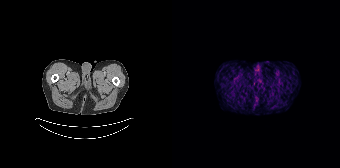
Technique: Paired axial CT (left) and PSMA PET (right), [68Ga]Ga-PSMA-11 tracer. slice position z = -1723 mm. PET matrix 168×168, 4.1 mm in-plane voxel size.
Findings: No PSMA-avid tumor lesions on this slice.